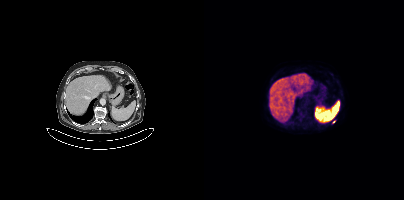
Coordinates are pixels of the whole 404×200 image, on the PET (right) panel. Small PSMA-avid focus (2 to 4 PET voxels across) near (center x, center y): (333, 121). Two-panel axial: CT | PSMA PET, [18F]PSMA-1007 tracer. Acquired on Siemens Biograph mCT Flow 20. Slice position z = -583 mm. PET matrix 200×200, 4.1 mm in-plane voxel size.